Left: CT. Right: PSMA PET, same axial level, 18F tracer. Acquired on Siemens Biograph mCT Flow 20.
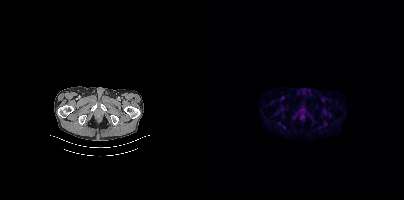
This slice has no annotated PSMA-avid lesion.